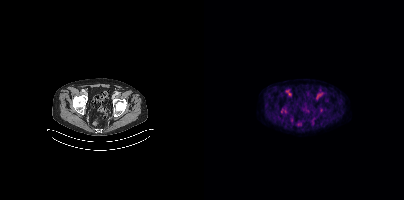
{"modality":"PSMA PET/CT","view":"axial","tracer":"18F","image_size":[404,200],"boxes_on":"pet_panel","coord_format":"x0,y0,x1,y1","lesion_bboxes":[[281,109,285,112]]}